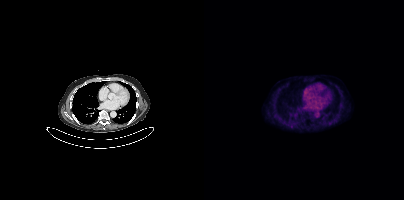
Findings: This slice has no annotated PSMA-avid lesion.
- Two-panel axial: CT | PSMA PET, 18F-PSMA tracer
- acquired on Siemens Biograph mCT Flow 20